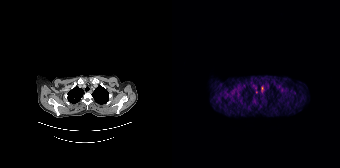
Only PSMA-avid lesion pieces thinner than 2 PET voxels on this slice (not listed).